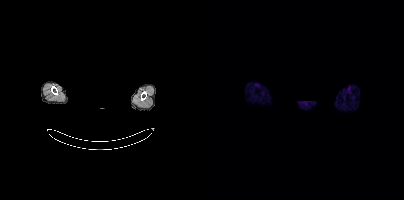
Findings: This slice has no annotated PSMA-avid lesion.
- de-identified by setting a box covering the face to black before release
- Two-panel axial: CT | PSMA PET, 68Ga-PSMA tracer
- PET matrix 200×200, 4.1 mm in-plane voxel size